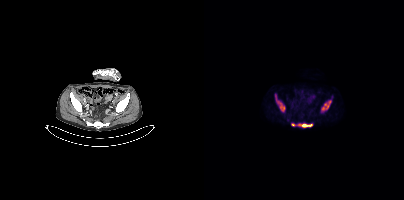
Coordinates are pixels of the whole 404×200 image, on the PET (right) panel. PSMA-avid tumor lesion bounding boxes (x0,y0,x1,y1): [275,94,285,112] [291,123,312,127] [321,100,331,110].